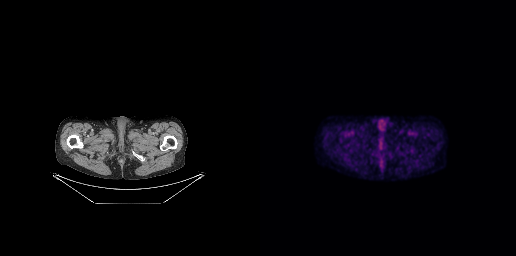
Negative for PSMA-avid disease on this slice.